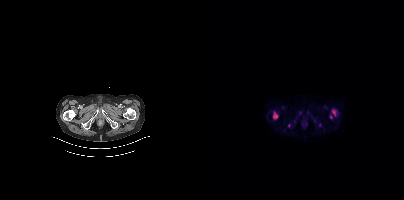
Coordinates are pixels of the whole 404×200 image, on the PET (right) panel. (showing 5 of 6 foci) PSMA-avid tumor lesion bounding boxes (x1, y1, x2, y2): x1=273 y1=111 x2=278 y2=119; x1=332 y1=110 x2=335 y2=115. Small PSMA-avid foci (2 to 4 PET voxels across) near (center x, center y): (289, 125); (319, 125); (330, 117).